Technique: Paired axial CT (left) and PSMA PET (right), 18F-PSMA tracer. acquired on Siemens Biograph mCT Flow 20. PET matrix 200×200, 4.1 mm in-plane voxel size.
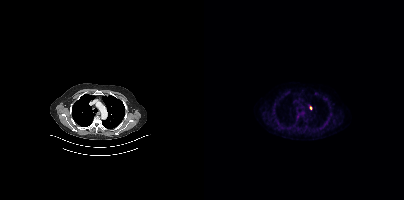
Findings: Coordinates are pixels of the whole 404×200 image, on the PET (right) panel. Small PSMA-avid focus (2 to 4 PET voxels across) near (center x, center y): (310, 107).